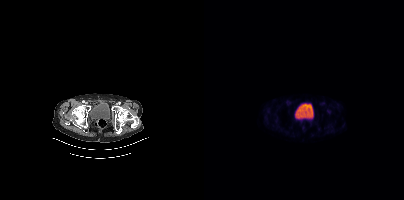
{"modality":"PSMA PET/CT","view":"axial","tracer":"68Ga-PSMA","image_size":[404,200],"boxes_on":"pet_panel","coord_format":"x0,y0,x1,y1","psma_avid_lesions":false}